Privacy masking over the head, with the pixels inside a rectangle set to black.
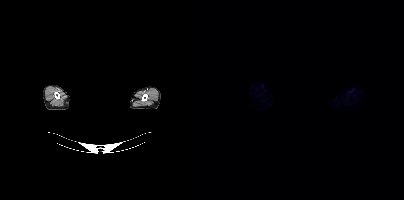
This slice has no annotated PSMA-avid lesion.